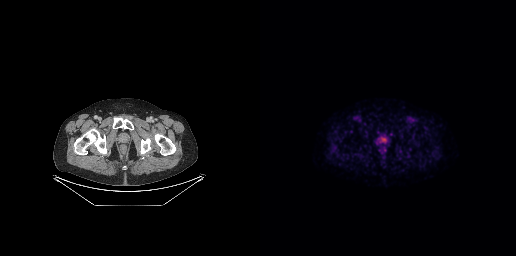
Technique: Paired axial CT (left) and PSMA PET (right), 18F-PSMA tracer. slice 45 of 263. PET matrix 256×256, 2.7 mm in-plane voxel size.
Findings: Coordinates are pixels of the whole 516×256 image, on the PET (right) panel. PSMA-avid tumor lesion bounding box (x1, y1, x2, y2): x1=381 y1=138 x2=386 y2=142.